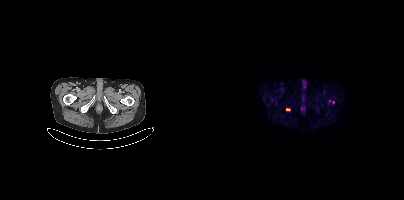
modality: PSMA PET/CT | tracer: 18F | view: axial
Coordinates are pixels of the whole 404×200 image, on the PET (right) panel. (showing 1 of 3 foci) Small PSMA-avid focus (2 to 4 PET voxels across) near (center x, center y): (287, 109).